Technique: Left: CT. Right: PSMA PET, same axial level, 18F-PSMA tracer.
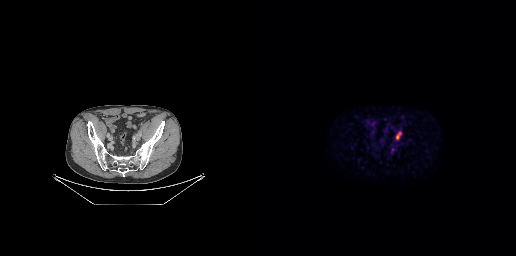
Findings: Coordinates are pixels of the whole 516×256 image, on the PET (right) panel. PSMA-avid tumor lesion bounding boxes (x0,y0,x1,y1): [395,132,401,139]; [391,148,394,152].